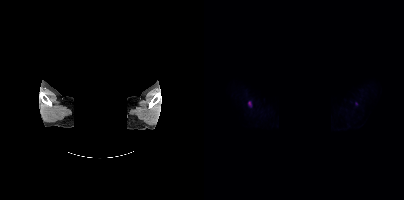
Any black rectangle over the head is a privacy mask, not anatomy.
Coordinates are pixels of the whole 404×200 image, on the PET (right) panel. Small PSMA-avid focus (2 to 4 PET voxels across) near (center x, center y): (249, 103).